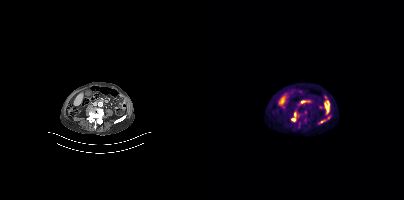
Coordinates are pixels of the whole 404×200 image, on the PET (right) panel. PSMA-avid tumor lesion bounding boxes (x0,y0,x1,y1): [291,111,299,122] [298,122,300,127].